- Paired axial CT (left) and PSMA PET (right), 18F tracer
- PET matrix 200×200, 4.1 mm in-plane voxel size
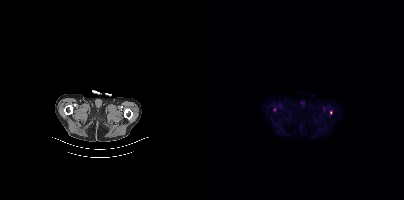
Findings: Coordinates are pixels of the whole 404×200 image, on the PET (right) panel. Small PSMA-avid foci (2 to 4 PET voxels across) near (center x, center y): (331, 112) / (274, 109).